modality: PSMA PET/CT | tracer: [18F]PSMA-1007 | view: axial
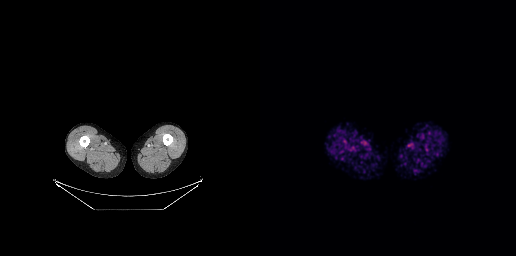
No PSMA-avid tumor lesions on this slice.